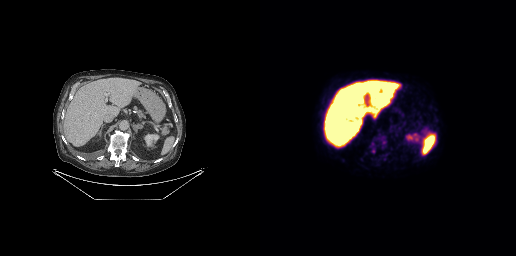
Left: CT. Right: PSMA PET, same axial level, [18F]PSMA-1007 tracer. PET matrix 256×256, 2.7 mm in-plane voxel size. Only PSMA-avid lesion pieces thinner than 2 PET voxels on this slice (not listed).